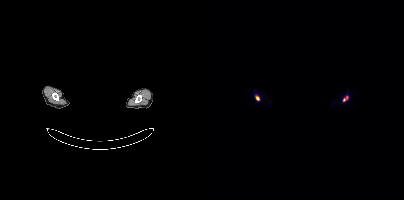
{"modality":"PSMA PET/CT","view":"axial","tracer":"[68Ga]Ga-PSMA-11","image_size":[404,200],"boxes_on":"pet_panel","coord_format":"x0,y0,x1,y1","partial":true,"lesion_bboxes":[[256,96,259,100]],"small_foci_centers":[[344,99]],"deidentification":"facial region redacted"}